Left: CT. Right: PSMA PET, same axial level, 68Ga tracer. Slice position z = -791 mm.
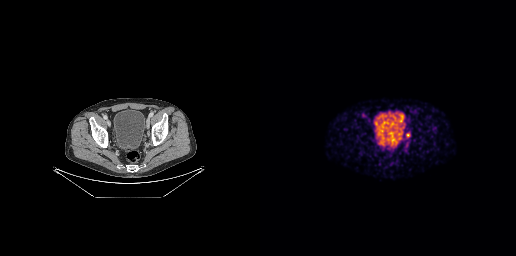
Coordinates are pixels of the whole 516×256 image, on the PET (right) panel. PSMA-avid tumor lesion bounding boxes:
| # | x0 | y0 | x1 | y1 |
|---|---|---|---|---|
| 1 | 406 | 132 | 410 | 138 |